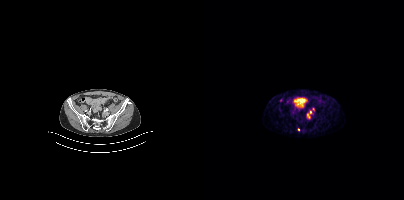
{"modality":"PSMA PET/CT","view":"axial","tracer":"[68Ga]Ga-PSMA-11","image_size":[404,200],"boxes_on":"pet_panel","coord_format":"x0,y0,x1,y1","partial":true,"lesion_bboxes":[[307,114,309,118]],"small_foci_centers":[[310,112]]}